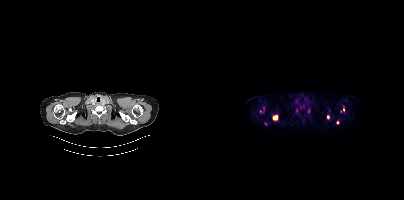
Coordinates are pixels of the whole 404×200 image, on the PET (right) panel. (showing 3 of 6 foci) PSMA-avid tumor lesion bounding box (x1, y1, x2, y2): x1=273 y1=115 x2=277 y2=119. Small PSMA-avid foci (2 to 4 PET voxels across) near (center x, center y): (328, 116) | (343, 109). Paired axial CT (left) and PSMA PET (right), 18F-PSMA tracer.